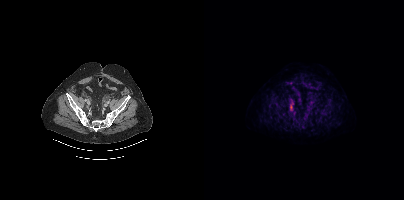
Coordinates are pixels of the whole 404×200 image, on the PET (right) panel. PSMA-avid tumor lesion bounding box (x1, y1, x2, y2): x1=290 y1=100 x2=293 y2=110.